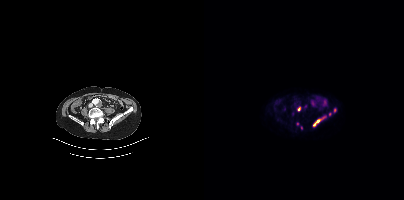
{"modality":"PSMA PET/CT","view":"axial","tracer":"68Ga-PSMA","image_size":[404,200],"boxes_on":"pet_panel","coord_format":"x0,y0,x1,y1","partial":true,"lesion_bboxes":[[314,117,324,125],[334,108,336,112]],"small_foci_centers":[[299,108],[330,113],[301,127],[297,123]]}